Two-panel axial: CT | PSMA PET, [18F]PSMA-1007 tracer. Slice 97 of 963. PET matrix 200×200, 4.1 mm in-plane voxel size.
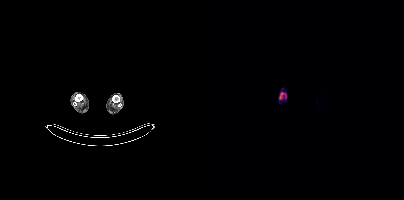
Coordinates are pixels of the whole 404×200 image, on the PET (right) panel. PSMA-avid tumor lesion bounding boxes:
| # | x0 | y0 | x1 | y1 |
|---|---|---|---|---|
| 1 | 279 | 92 | 286 | 99 |